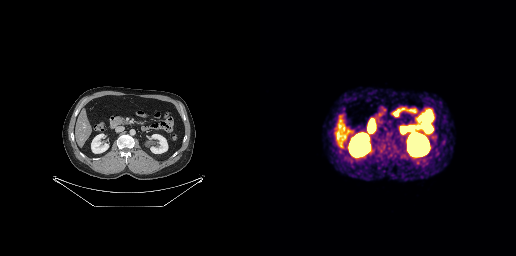
Two-panel axial: CT | PSMA PET, 68Ga-PSMA tracer. PET matrix 256×256, 2.7 mm in-plane voxel size. Negative for PSMA-avid disease on this slice.